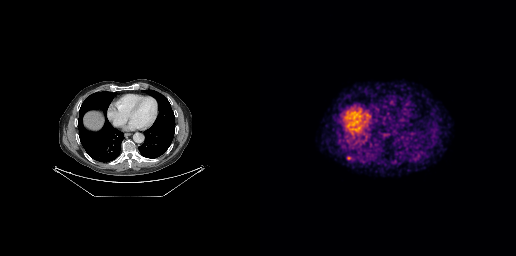
Coordinates are pixels of the whole 516×256 image, on the PET (right) panel. Small PSMA-avid focus (2 to 4 PET voxels across) near (center x, center y): (348, 157). Left: CT. Right: PSMA PET, same axial level, 68Ga-PSMA tracer. Acquired on GE Discovery 690. Slice 196 of 299. PET matrix 256×256, 2.7 mm in-plane voxel size.